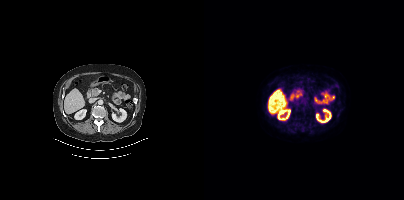
modality: PSMA PET/CT | tracer: [18F]PSMA-1007 | view: axial | PET matrix: 200×200
Coordinates are pixels of the whole 404×200 image, on the PET (right) panel. (showing 2 of 3 foci) Small PSMA-avid foci (2 to 4 PET voxels across) near (center x, center y): (303, 109) (303, 126).